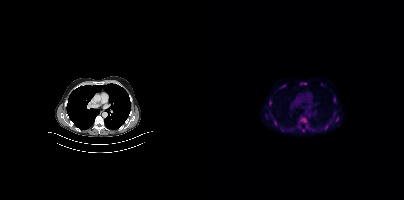
Coordinates are pixels of the whole 404×200 image, on the PET (right) panel. PSMA-avid tumor lesion bounding boxes (x1, y1, x2, y2): x1=300 y1=82 x2=307 y2=84 | x1=269 y1=101 x2=271 y2=105 | x1=336 y1=117 x2=338 y2=121 | x1=334 y1=112 x2=335 y2=116. Small PSMA-avid foci (2 to 4 PET voxels across) near (center x, center y): (275, 122) | (331, 120).
modality: PSMA PET/CT | tracer: 18F | view: axial